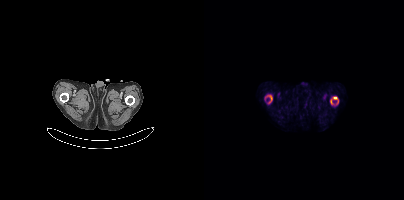
{"modality":"PSMA PET/CT","view":"axial","tracer":"18F","image_size":[404,200],"boxes_on":"pet_panel","coord_format":"x0,y0,x1,y1","lesion_bboxes":[[267,95,272,102],[333,97,338,102]],"small_foci_centers":[[331,101]]}